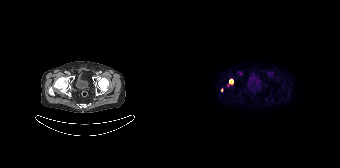
- Two-panel axial: CT | PSMA PET, 18F tracer
- acquired on Siemens Biograph 64-4R TruePoint
- PET matrix 168×168, 4.1 mm in-plane voxel size
Findings: Coordinates are pixels of the whole 340×168 image, on the PET (right) panel. PSMA-avid tumor lesion bounding box (x0, y0)-(x1, y1): (228, 78)-(233, 86). Small PSMA-avid focus (2 to 4 PET voxels across) near (center x, center y): (222, 89).